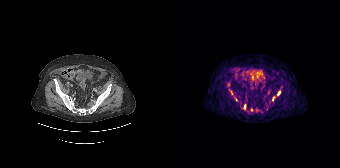
{"modality":"PSMA PET/CT","view":"axial","tracer":"68Ga-PSMA","image_size":[340,168],"boxes_on":"pet_panel","coord_format":"x0,y0,x1,y1","partial":true,"lesion_bboxes":[[272,96,275,101],[277,91,280,95]],"small_foci_centers":[[244,106],[261,112],[231,92]]}